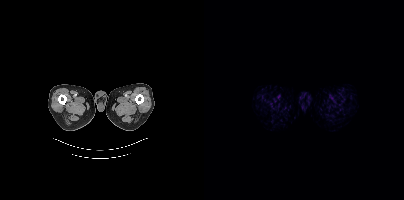
Two-panel axial: CT | PSMA PET, [18F]PSMA-1007 tracer. Negative for PSMA-avid disease on this slice.